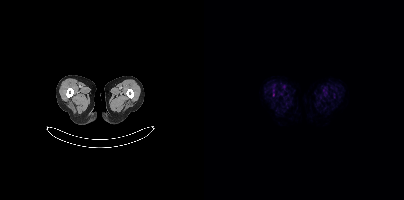
Findings: Only PSMA-avid lesion pieces thinner than 2 PET voxels on this slice (not listed).
Technique: Left: CT. Right: PSMA PET, same axial level, [18F]PSMA-1007 tracer. slice 17 of 415. PET matrix 200×200, 4.1 mm in-plane voxel size.